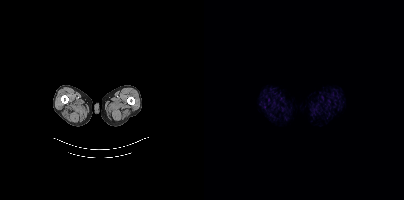
No tumor lesions annotated on this slice.